An anonymization step blacked out a rectangle over the head in this scan.
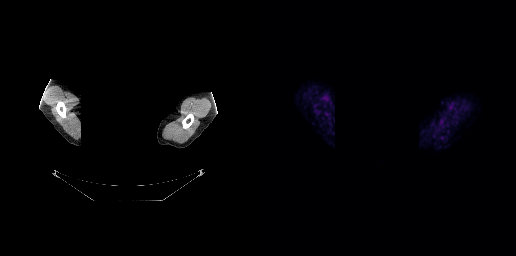
No tumor lesions annotated on this slice.